- Two-panel axial: CT | PSMA PET, 18F-PSMA tracer
- slice 26 of 415
- PET matrix 200×200, 4.1 mm in-plane voxel size
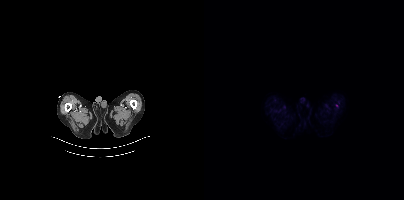
Findings: No PSMA-avid tumor lesions on this slice.